- Left: CT. Right: PSMA PET, same axial level, [18F]PSMA-1007 tracer
- PET matrix 200×200, 4.1 mm in-plane voxel size
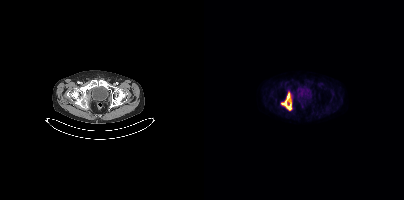
Findings: Coordinates are pixels of the whole 404×200 image, on the PET (right) panel. PSMA-avid tumor lesion bounding box (x0, y0)-(x1, y1): (281, 92)-(291, 110).